Left: CT. Right: PSMA PET, same axial level, [18F]PSMA-1007 tracer. Acquired on Siemens Biograph mCT Flow 20. PET matrix 200×200, 4.1 mm in-plane voxel size.
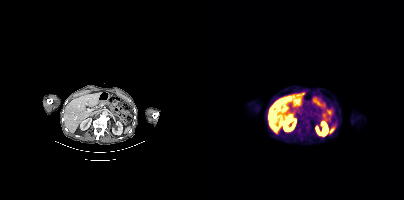
Only PSMA-avid lesion pieces thinner than 2 PET voxels on this slice (not listed).